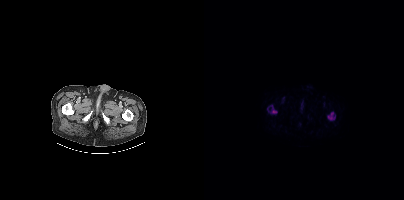
{"modality":"PSMA PET/CT","view":"axial","tracer":"[18F]PSMA-1007","image_size":[404,200],"boxes_on":"pet_panel","coord_format":"x0,y0,x1,y1","partial":true,"lesion_bboxes":[[327,112,335,120],[271,105,277,113]]}